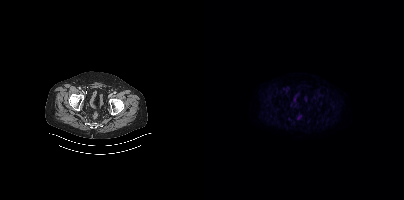
{"modality":"PSMA PET/CT","view":"axial","tracer":"18F-PSMA","image_size":[404,200],"boxes_on":"pet_panel","coord_format":"x0,y0,x1,y1","psma_avid_lesions":false}